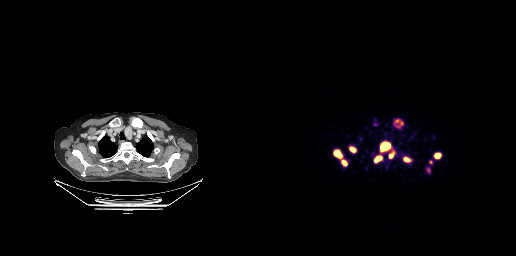
{"modality":"PSMA PET/CT","view":"axial","tracer":"[68Ga]Ga-PSMA-11","image_size":[516,256],"boxes_on":"pet_panel","coord_format":"x0,y0,x1,y1","lesion_bboxes":[[381,142,389,150],[334,150,342,158],[397,118,403,125],[435,153,440,158],[375,156,381,161],[342,160,346,165],[350,147,355,151],[404,158,408,160]],"small_foci_centers":[[390,155],[431,162]]}